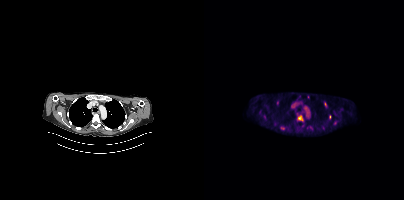
Findings: Coordinates are pixels of the whole 404×200 image, on the PET (right) panel. (showing 4 of 5 foci) PSMA-avid tumor lesion bounding boxes (x0,y0,x1,y1): [297,115,303,121]; [280,126,284,129]; [324,102,326,106]. Small PSMA-avid focus (2 to 4 PET voxels across) near (center x, center y): (330, 116).
Technique: Paired axial CT (left) and PSMA PET (right), 18F tracer. PET matrix 200×200, 4.1 mm in-plane voxel size.